Technique: Paired axial CT (left) and PSMA PET (right), [18F]PSMA-1007 tracer.
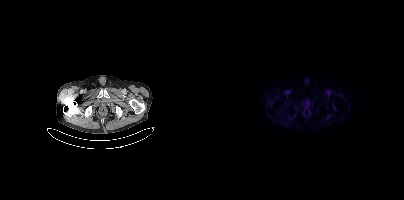
Findings: This slice has no annotated PSMA-avid lesion.